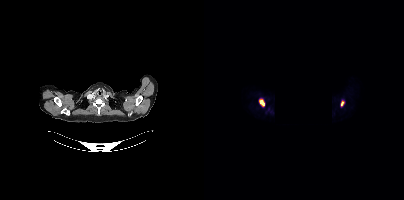
Coordinates are pixels of the whole 404×200 image, on the PET (right) panel. PSMA-avid tumor lesion bounding boxes:
| # | x0 | y0 | x1 | y1 |
|---|---|---|---|---|
| 1 | 259 | 99 | 264 | 106 |
| 2 | 341 | 101 | 344 | 106 |
A rectangular region was set to black for de-identification. Left: CT. Right: PSMA PET, same axial level, 18F tracer. Slice position z = -194 mm.